Left: CT. Right: PSMA PET, same axial level, 68Ga tracer. Acquired on GE Discovery 690. Slice 28 of 299. PET matrix 256×256, 2.7 mm in-plane voxel size.
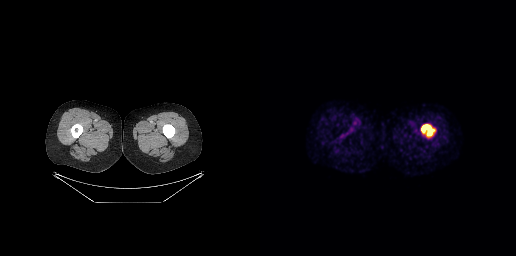
Coordinates are pixels of the whole 516×256 image, on the PET (right) panel. PSMA-avid tumor lesion bounding boxes:
| # | x0 | y0 | x1 | y1 |
|---|---|---|---|---|
| 1 | 421 | 124 | 434 | 135 |